- Left: CT. Right: PSMA PET, same axial level, [18F]PSMA-1007 tracer
- PET matrix 256×256, 2.7 mm in-plane voxel size
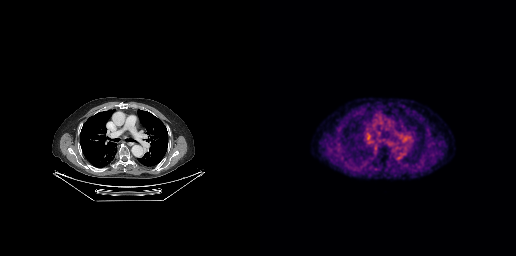
Findings: No tumor lesions annotated on this slice.